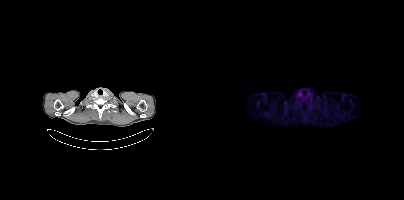
- Paired axial CT (left) and PSMA PET (right), 18F tracer
- acquired on Siemens Biograph mCT Flow 20
- slice position z = -908 mm
Findings: No PSMA-avid tumor lesions on this slice.